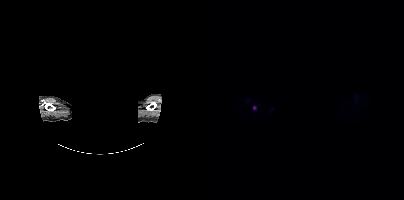
{"modality":"PSMA PET/CT","view":"axial","tracer":"18F","image_size":[404,200],"boxes_on":"pet_panel","coord_format":"x0,y0,x1,y1","de-identification":"rectangular block over head set to black","lesion_bboxes":[[252,106,256,109]]}